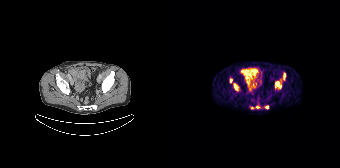
Coordinates are pixels of the whole 340×168 image, on the PET (right) panel. (showing 6 of 7 foci) PSMA-avid tumor lesion bounding boxes (x0, y0)-(x1, y1): (275, 81)-(281, 88) | (233, 83)-(238, 90) | (283, 73)-(285, 79). Small PSMA-avid foci (2 to 4 PET voxels across) near (center x, center y): (231, 80) | (257, 107) | (267, 107).